modality: PSMA PET/CT | tracer: 18F-PSMA | view: axial | PET matrix: 200×200
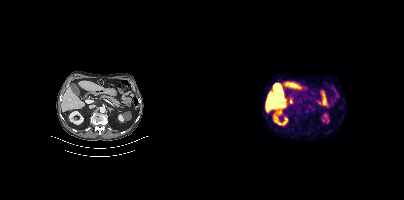
Negative for PSMA-avid disease on this slice.